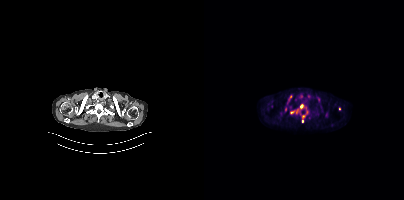
{"modality":"PSMA PET/CT","view":"axial","tracer":"18F-PSMA","image_size":[404,200],"boxes_on":"pet_panel","coord_format":"x0,y0,x1,y1","partial":true,"lesion_bboxes":[[290,103,308,122],[285,106,287,111]],"small_foci_centers":[[317,97]]}